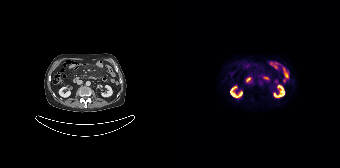
{"modality":"PSMA PET/CT","view":"axial","tracer":"18F","image_size":[340,168],"boxes_on":"pet_panel","coord_format":"x0,y0,x1,y1","psma_avid_lesions":false}